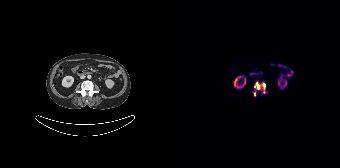
{"modality":"PSMA PET/CT","view":"axial","tracer":"18F","image_size":[340,168],"boxes_on":"pet_panel","coord_format":"x0,y0,x1,y1","lesion_bboxes":[[252,81,267,96]]}